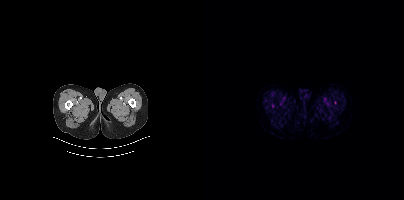
Left: CT. Right: PSMA PET, same axial level, 18F-PSMA tracer. This slice has no annotated PSMA-avid lesion.